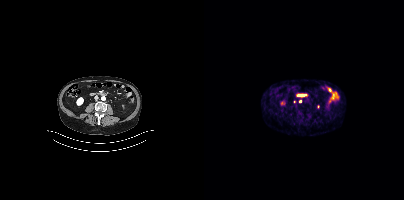
Coordinates are pixels of the whole 404×200 image, on the PET (right) panel. Small PSMA-avid focus (2 to 4 PET voxels across) near (center x, center y): (300, 101). Paired axial CT (left) and PSMA PET (right), 68Ga tracer.